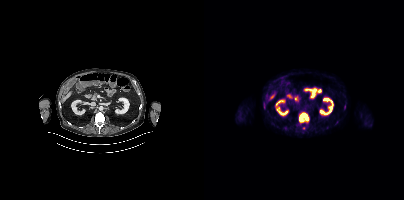
Technique: Paired axial CT (left) and PSMA PET (right), [18F]PSMA-1007 tracer. slice position z = -1208 mm. PET matrix 200×200, 4.1 mm in-plane voxel size.
Findings: Coordinates are pixels of the whole 404×200 image, on the PET (right) panel. (showing 2 of 3 foci) PSMA-avid tumor lesion bounding box (x0, y0)-(x1, y1): (299, 113)-(308, 121). Small PSMA-avid focus (2 to 4 PET voxels across) near (center x, center y): (303, 128).